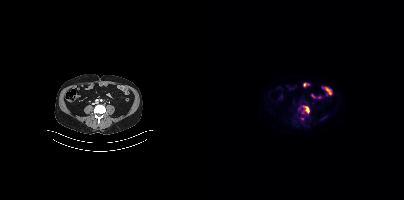
Findings: Coordinates are pixels of the whole 404×200 image, on the PET (right) panel. PSMA-avid tumor lesion bounding box (x1, y1, x2, y2): x1=302 y1=105 x2=309 y2=113. Small PSMA-avid focus (2 to 4 PET voxels across) near (center x, center y): (302, 118).
- Two-panel axial: CT | PSMA PET, 18F-PSMA tracer
- slice position z = -600 mm
- PET matrix 200×200, 4.1 mm in-plane voxel size